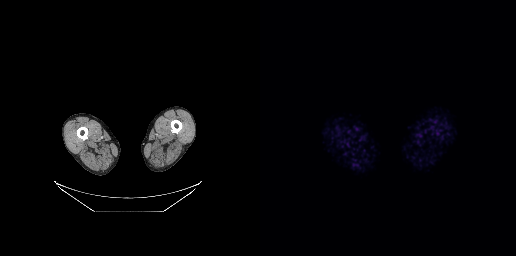
Left: CT. Right: PSMA PET, same axial level, [18F]PSMA-1007 tracer. Acquired on GE Discovery 690. Slice position z = -964 mm. Negative for PSMA-avid disease on this slice.